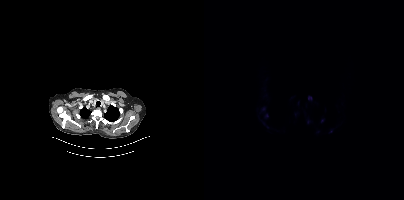
{"modality":"PSMA PET/CT","view":"axial","tracer":"18F-PSMA","image_size":[404,200],"boxes_on":"pet_panel","coord_format":"x0,y0,x1,y1","partial":true,"lesion_bboxes":[[308,96,312,100]],"small_foci_centers":[[308,121]]}